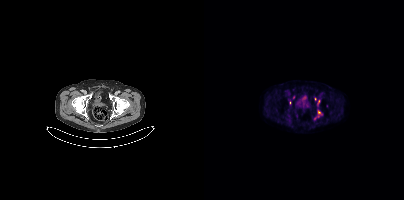
Two-panel axial: CT | PSMA PET, [18F]PSMA-1007 tracer. Acquired on Siemens Biograph mCT Flow 20. PET matrix 200×200, 4.1 mm in-plane voxel size. Coordinates are pixels of the whole 404×200 image, on the PET (right) panel. Small PSMA-avid foci (2 to 4 PET voxels across) near (center x, center y): (319, 112) | (318, 101) | (290, 102) | (315, 99).